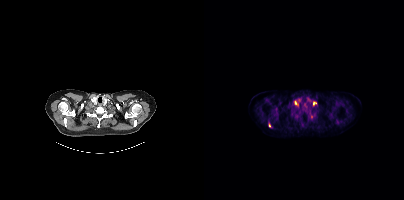
Coordinates are pixels of the whole 404×200 image, on the PET (right) panel. Small PSMA-avid foci (2 to 4 PET voxels across) near (center x, center y): (314, 103), (311, 116), (295, 102), (269, 125).